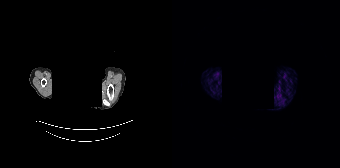
Facial anatomy redacted by setting a rectangular region of the head to black. Two-panel axial: CT | PSMA PET, [68Ga]Ga-PSMA-11 tracer. Slice position z = -314 mm. No tumor lesions annotated on this slice.